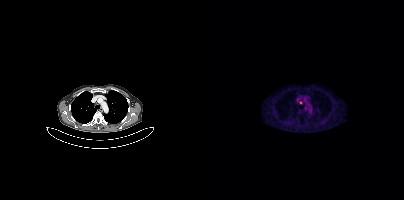
Two-panel axial: CT | PSMA PET, [18F]PSMA-1007 tracer. Acquired on Siemens Biograph mCT Flow 20. Coordinates are pixels of the whole 404×200 image, on the PET (right) panel. Small PSMA-avid focus (2 to 4 PET voxels across) near (center x, center y): (300, 102).